Two-panel axial: CT | PSMA PET, [18F]PSMA-1007 tracer.
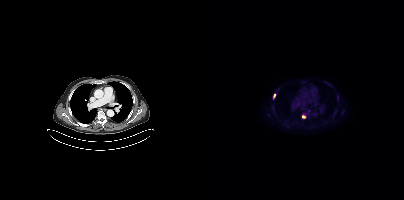
Coordinates are pixels of the whole 404×200 image, on the PET (right) panel. Small PSMA-avid foci (2 to 4 PET voxels across) near (center x, center y): (303, 116); (274, 95).